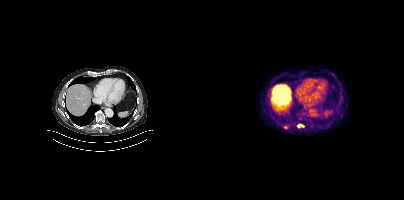
Findings: Coordinates are pixels of the whole 404×200 image, on the PET (right) panel. PSMA-avid tumor lesion bounding box (x0, y0)-(x1, y1): (297, 124)-(304, 127). Small PSMA-avid focus (2 to 4 PET voxels across) near (center x, center y): (285, 127).
Technique: Paired axial CT (left) and PSMA PET (right), 18F-PSMA tracer. acquired on Siemens Biograph mCT Flow 20. slice position z = -406 mm.